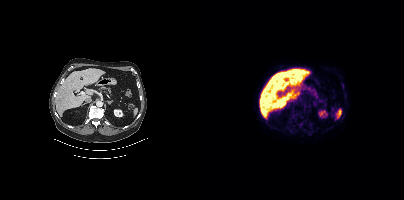
{"modality":"PSMA PET/CT","view":"axial","tracer":"18F","image_size":[404,200],"boxes_on":"pet_panel","coord_format":"x0,y0,x1,y1","psma_avid_lesions":false}